Technique: Two-panel axial: CT | PSMA PET, 18F-PSMA tracer. PET matrix 200×200, 4.1 mm in-plane voxel size.
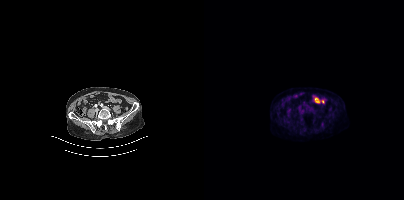
Findings: Coordinates are pixels of the whole 404×200 image, on the PET (right) panel. Small PSMA-avid focus (2 to 4 PET voxels across) near (center x, center y): (322, 123).